- Left: CT. Right: PSMA PET, same axial level, 18F-PSMA tracer
- acquired on Siemens Biograph 64-4R TruePoint
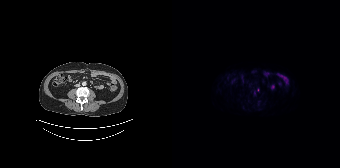
Findings: Coordinates are pixels of the whole 340×168 image, on the PET (right) panel. Small PSMA-avid focus (2 to 4 PET voxels across) near (center x, center y): (258, 89).